Left: CT. Right: PSMA PET, same axial level, [18F]PSMA-1007 tracer. Acquired on Siemens Biograph mCT Flow 20. Slice position z = -1270 mm.
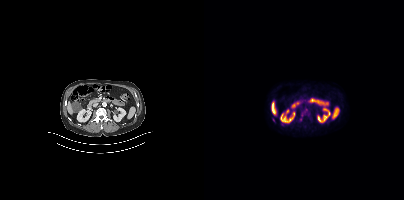
Coordinates are pixels of the whole 404×200 image, on the PET (right) panel. Small PSMA-avid focus (2 to 4 PET voxels across) near (center x, center y): (273, 119).